- Two-panel axial: CT | PSMA PET, 18F tracer
- acquired on Siemens Biograph mCT Flow 20
- slice 106 of 403
- PET matrix 200×200, 4.1 mm in-plane voxel size
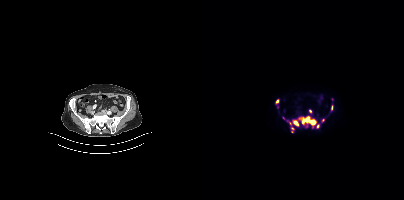
Findings: Coordinates are pixels of the whole 404×200 image, on the PET (right) panel. (showing 10 of 11 foci) PSMA-avid tumor lesion bounding boxes (x1, y1, x2, y2): x1=292 y1=116 x2=316 y2=126 | x1=331 y1=105 x2=333 y2=110 | x1=276 y1=99 x2=278 y2=103. Small PSMA-avid foci (2 to 4 PET voxels across) near (center x, center y): (292, 128) | (317, 126) | (323, 120) | (290, 123) | (310, 111) | (292, 131) | (283, 117).